- Two-panel axial: CT | PSMA PET, 18F-PSMA tracer
- acquired on Siemens Biograph mCT Flow 20
- PET matrix 200×200, 4.1 mm in-plane voxel size
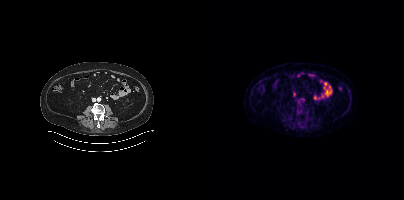
Findings: No PSMA-avid tumor lesions on this slice.